Paired axial CT (left) and PSMA PET (right), 18F-PSMA tracer. Acquired on Siemens Biograph mCT Flow 20. Slice position z = -997 mm. PET matrix 200×200, 4.1 mm in-plane voxel size.
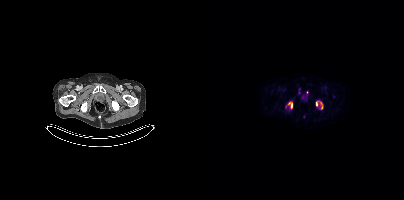
Coordinates are pixels of the whole 404×200 image, on the PET (right) panel. (showing 3 of 4 foci) PSMA-avid tumor lesion bounding boxes (x1, y1, x2, y2): x1=288 y1=102 x2=292 y2=108 / x1=316 y1=101 x2=317 y2=106 / x1=320 y1=102 x2=322 y2=108.